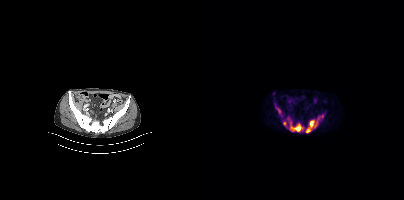
Coordinates are pixels of the whole 404×200 image, on the PET (right) panel. PSMA-avid tumor lesion bounding boxes (partial; 1 more focus not listed):
| # | x0 | y0 | x1 | y1 |
|---|---|---|---|---|
| 1 | 306 | 115 | 323 | 132 |
| 2 | 289 | 122 | 303 | 131 |
| 3 | 275 | 107 | 281 | 114 |
Small PSMA-avid focus (2 to 4 PET voxels across) near (center x, center y): (284, 123).
Paired axial CT (left) and PSMA PET (right), 18F-PSMA tracer. Acquired on Siemens Biograph mCT Flow 20. Slice 104 of 421.